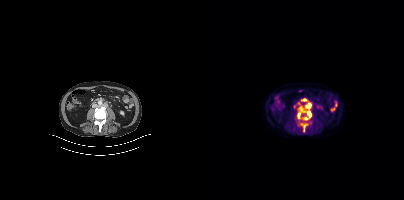
Technique: Left: CT. Right: PSMA PET, same axial level, 18F tracer. slice position z = -790 mm.
Findings: Coordinates are pixels of the whole 404×200 image, on the PET (right) panel. (showing 5 of 6 foci) PSMA-avid tumor lesion bounding boxes (x1, y1, x2, y2): x1=304 y1=111 x2=311 y2=119 / x1=297 y1=110 x2=305 y2=118 / x1=306 y1=103 x2=310 y2=108 / x1=303 y1=124 x2=306 y2=131. Small PSMA-avid focus (2 to 4 PET voxels across) near (center x, center y): (304, 99).